Technique: Two-panel axial: CT | PSMA PET, 18F-PSMA tracer. slice 65 of 431. PET matrix 200×200, 4.1 mm in-plane voxel size.
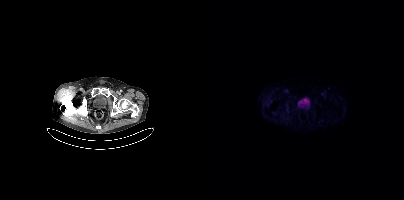
Findings: This slice has no annotated PSMA-avid lesion.